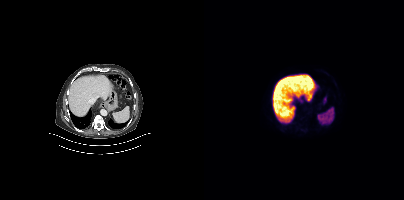
- Left: CT. Right: PSMA PET, same axial level, 18F tracer
- acquired on Siemens Biograph mCT Flow 20
- slice position z = -648 mm
Findings: No tumor lesions annotated on this slice.